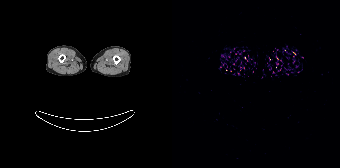
{"modality":"PSMA PET/CT","view":"axial","tracer":"[68Ga]Ga-PSMA-11","image_size":[340,168],"boxes_on":"pet_panel","coord_format":"x0,y0,x1,y1","psma_avid_lesions":false}